modality: PSMA PET/CT | tracer: 68Ga-PSMA | view: axial | PET matrix: 168×168
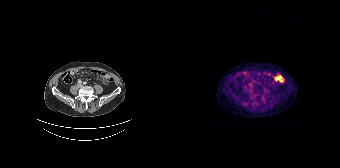
Negative for PSMA-avid disease on this slice.